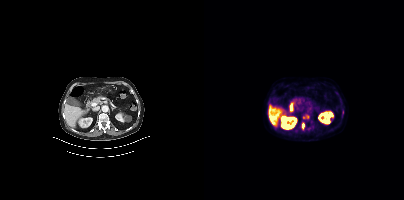
Coordinates are pixels of the whole 404×200 image, on the PET (right) panel. (showing 2 of 4 foci) PSMA-avid tumor lesion bounding box (x1, y1, x2, y2): x1=302 y1=123 x2=304 y2=129. Small PSMA-avid focus (2 to 4 PET voxels across) near (center x, center y): (304, 117).